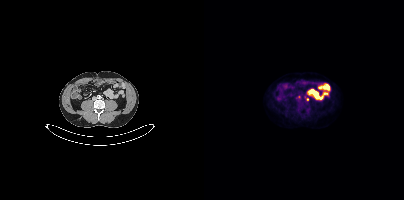
{"modality":"PSMA PET/CT","view":"axial","tracer":"18F","image_size":[404,200],"boxes_on":"pet_panel","coord_format":"x0,y0,x1,y1","partial":true,"lesion_bboxes":[],"small_foci_centers":[[307,99]]}